- Paired axial CT (left) and PSMA PET (right), [68Ga]Ga-PSMA-11 tracer
- PET matrix 168×168, 4.1 mm in-plane voxel size
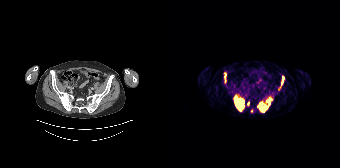
Findings: Coordinates are pixels of the whole 340×168 image, on the PET (right) panel. (showing 5 of 8 foci) PSMA-avid tumor lesion bounding boxes (x0,y0,x1,y1): [234,97,244,110]; [257,98,271,112]; [281,78,284,85]; [225,74,226,78]. Small PSMA-avid focus (2 to 4 PET voxels across) near (center x, center y): (251, 110).